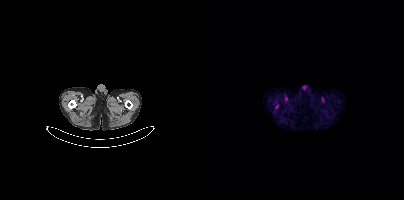
Technique: Paired axial CT (left) and PSMA PET (right), 18F-PSMA tracer. acquired on Siemens Biograph mCT Flow 20. slice 28 of 401. PET matrix 200×200, 4.1 mm in-plane voxel size.
Findings: Coordinates are pixels of the whole 404×200 image, on the PET (right) panel. Small PSMA-avid focus (2 to 4 PET voxels across) near (center x, center y): (277, 106).